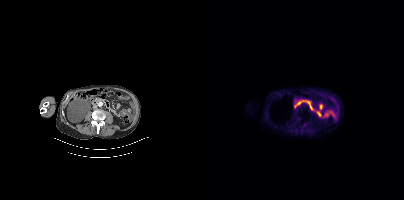
No tumor lesions annotated on this slice.